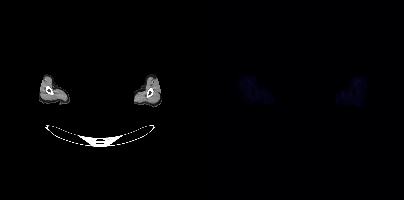
{"modality":"PSMA PET/CT","view":"axial","tracer":"[18F]PSMA-1007","image_size":[404,200],"boxes_on":"pet_panel","coord_format":"x0,y0,x1,y1","psma_avid_lesions":false,"de-identification":"head region blacked out before release"}